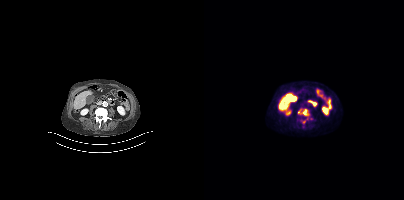
{"modality":"PSMA PET/CT","view":"axial","tracer":"18F-PSMA","image_size":[404,200],"boxes_on":"pet_panel","coord_format":"x0,y0,x1,y1","lesion_bboxes":[[298,108,309,119],[303,120,305,124]]}